- Two-panel axial: CT | PSMA PET, [18F]PSMA-1007 tracer
- slice 198 of 415
- PET matrix 200×200, 4.1 mm in-plane voxel size
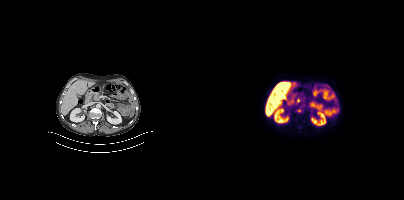
Findings: Coordinates are pixels of the whole 404×200 image, on the PET (right) panel. Small PSMA-avid focus (2 to 4 PET voxels across) near (center x, center y): (299, 110).